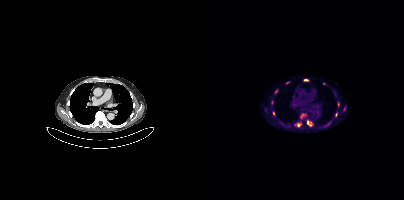
Coordinates are pixels of the whole 404×200 image, on the PET (right) panel. (showing 11 of 13 foci) PSMA-avid tumor lesion bounding boxes (x0, y0)-(x1, y1): (307, 120)-(312, 126); (297, 123)-(301, 126); (304, 79)-(308, 81). Small PSMA-avid foci (2 to 4 PET voxels across) near (center x, center y): (273, 113); (302, 115); (287, 82); (276, 91); (336, 114); (338, 104); (323, 83); (328, 124).
modality: PSMA PET/CT | tracer: [18F]PSMA-1007 | view: axial | PET matrix: 200×200